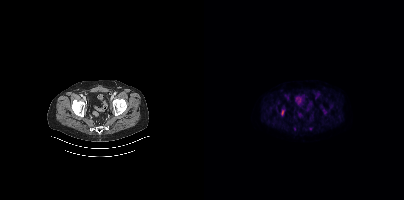
Coordinates are pixels of the whole 404×200 image, on the PET (right) panel. PSMA-avid tumor lesion bounding box (x0,y0,x1,y1): [281,110,284,115]. Small PSMA-avid focus (2 to 4 PET voxels across) near (center x, center y): (310, 128). Left: CT. Right: PSMA PET, same axial level, 18F-PSMA tracer. Slice 61 of 395.